modality: PSMA PET/CT | tracer: 18F-PSMA | view: axial | PET matrix: 256×256
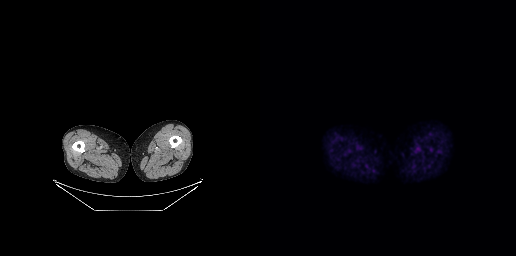
No PSMA-avid tumor lesions on this slice.